Paired axial CT (left) and PSMA PET (right), [18F]PSMA-1007 tracer. Acquired on Siemens Biograph mCT Flow 20. Slice 65 of 411. PET matrix 200×200, 4.1 mm in-plane voxel size.
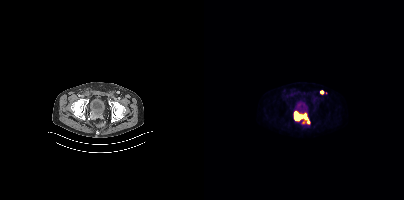
Coordinates are pixels of the whole 404×200 image, on the PET (right) panel. PSMA-avid tumor lesion bounding boxes (partial; 1 more focus not listed):
| # | x0 | y0 | x1 | y1 |
|---|---|---|---|---|
| 1 | 293 | 111 | 310 | 124 |
| 2 | 320 | 90 | 323 | 94 |